- Paired axial CT (left) and PSMA PET (right), [68Ga]Ga-PSMA-11 tracer
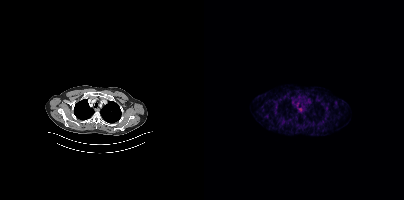
Findings: This slice has no annotated PSMA-avid lesion.